Paired axial CT (left) and PSMA PET (right), 18F tracer. Acquired on Siemens Biograph mCT Flow 20. PET matrix 200×200, 4.1 mm in-plane voxel size.
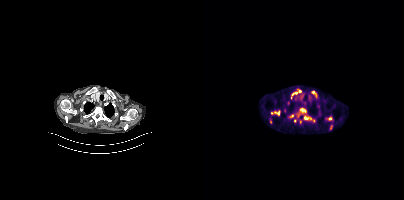
Coordinates are pixels of the whole 404×200 image, on the PET (right) panel. PSMA-avid tumor lesion bounding boxes (partial; 1 more focus not listed):
| # | x0 | y0 | x1 | y1 |
|---|---|---|---|---|
| 1 | 296 | 108 | 314 | 122 |
| 2 | 271 | 111 | 279 | 115 |
| 3 | 269 | 118 | 272 | 124 |
| 4 | 312 | 91 | 316 | 96 |
| 5 | 329 | 126 | 331 | 130 |
Small PSMA-avid foci (2 to 4 PET voxels across) near (center x, center y): (291, 115); (295, 120); (300, 122); (295, 92).